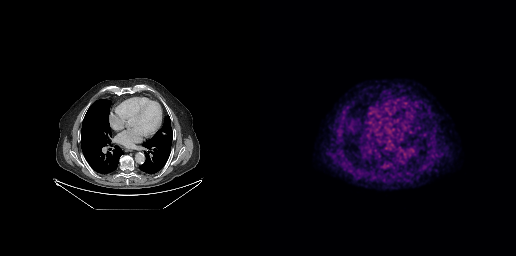
Two-panel axial: CT | PSMA PET, 18F tracer. PET matrix 256×256, 2.7 mm in-plane voxel size. This slice has no annotated PSMA-avid lesion.